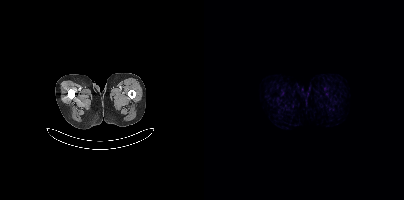
{"image_size":[404,200],"boxes_on":"pet_panel","coord_format":"x0,y0,x1,y1","psma_avid_lesions":false,"modality":"PSMA PET/CT","view":"axial","tracer":"18F"}